- Left: CT. Right: PSMA PET, same axial level, 18F-PSMA tracer
- acquired on Siemens Biograph mCT Flow 20
- PET matrix 200×200, 4.1 mm in-plane voxel size
- face de-identified by blanking a block of the head
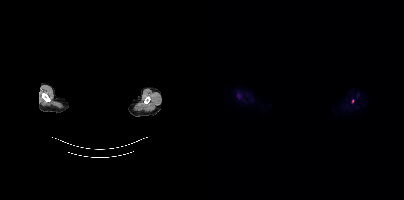
Findings: Coordinates are pixels of the whole 404×200 image, on the PET (right) panel. Small PSMA-avid focus (2 to 4 PET voxels across) near (center x, center y): (352, 100).